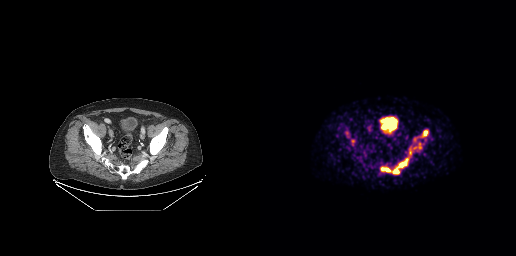
Findings: Coordinates are pixels of the whole 516×256 image, on the PET (right) panel. PSMA-avid tumor lesion bounding boxes (x1, y1, x2, y2): x1=381 y1=158 x2=408 y2=174 / x1=423 y1=130 x2=427 y2=136. Small PSMA-avid foci (2 to 4 PET voxels across) near (center x, center y): (353, 141) / (410, 152) / (419, 147).
- Two-panel axial: CT | PSMA PET, 68Ga tracer
- acquired on GE Discovery 690
- slice 70 of 263